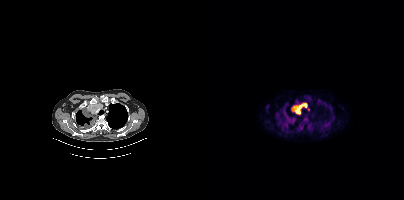
Findings: Coordinates are pixels of the whole 404×200 image, on the PET (right) panel. PSMA-avid tumor lesion bounding boxes (x1, y1, x2, y2): x1=291 y1=103 x2=309 y2=114 / x1=283 y1=109 x2=293 y2=123 / x1=303 y1=118 x2=307 y2=121.
- Left: CT. Right: PSMA PET, same axial level, [18F]PSMA-1007 tracer
- acquired on Siemens Biograph mCT Flow 20
- PET matrix 200×200, 4.1 mm in-plane voxel size